- Two-panel axial: CT | PSMA PET, 18F-PSMA tracer
- slice 131 of 299
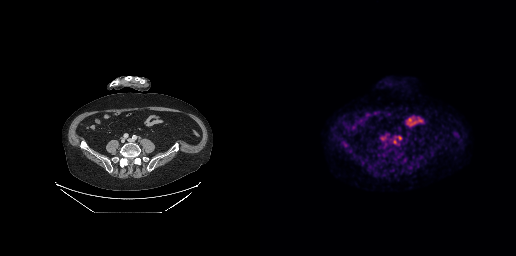
Findings: Coordinates are pixels of the whole 516×256 image, on the PET (right) panel. Small PSMA-avid foci (2 to 4 PET voxels across) near (center x, center y): (399, 137); (394, 141).